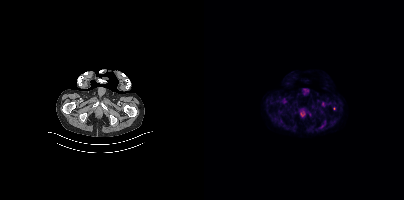
{"modality":"PSMA PET/CT","view":"axial","tracer":"18F","image_size":[404,200],"boxes_on":"pet_panel","coord_format":"x0,y0,x1,y1","partial":true,"lesion_bboxes":[]}